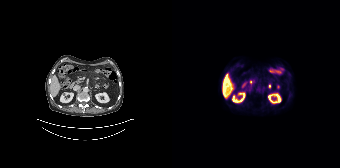
No PSMA-avid tumor lesions on this slice. Paired axial CT (left) and PSMA PET (right), 18F-PSMA tracer. Acquired on Siemens Biograph 64-4R TruePoint. PET matrix 168×168, 4.1 mm in-plane voxel size.